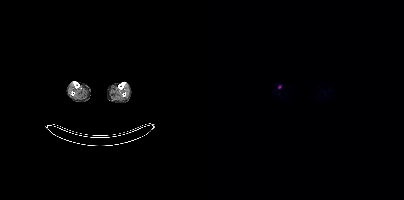
Technique: Left: CT. Right: PSMA PET, same axial level, 18F-PSMA tracer. slice position z = -1673 mm. PET matrix 200×200, 4.1 mm in-plane voxel size.
Findings: Coordinates are pixels of the whole 404×200 image, on the PET (right) panel. Small PSMA-avid focus (2 to 4 PET voxels across) near (center x, center y): (279, 87).